- Two-panel axial: CT | PSMA PET, 18F tracer
- acquired on GE Discovery 690
- PET matrix 256×256, 2.7 mm in-plane voxel size
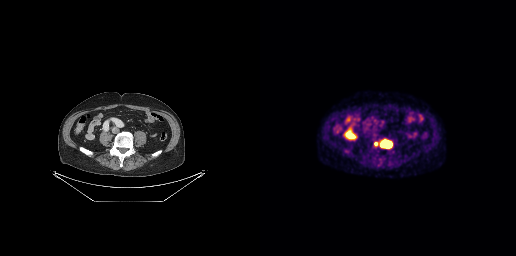
Findings: Coordinates are pixels of the whole 516×256 image, on the PET (right) panel. PSMA-avid tumor lesion bounding box (x0,y0,x1,y1): [382,142,391,147]. Small PSMA-avid focus (2 to 4 PET voxels across) near (center x, center y): (375, 143).